Technique: Paired axial CT (left) and PSMA PET (right), [18F]PSMA-1007 tracer. slice position z = -940 mm. PET matrix 200×200, 4.1 mm in-plane voxel size.
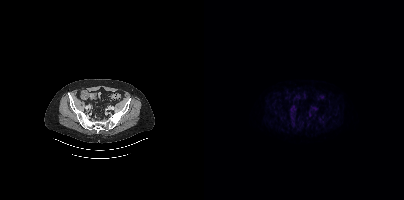
Findings: This slice has no annotated PSMA-avid lesion.